Two-panel axial: CT | PSMA PET, [18F]PSMA-1007 tracer. PET matrix 200×200, 4.1 mm in-plane voxel size.
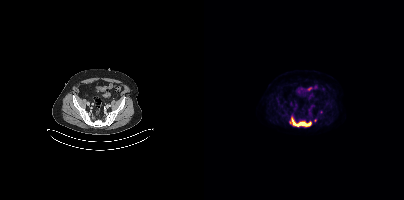
Coordinates are pixels of the whole 404×200 image, on the PET (right) panel. (showing 1 of 2 foci) PSMA-avid tumor lesion bounding box (x1, y1, x2, y2): x1=290 y1=117 x2=311 y2=126.